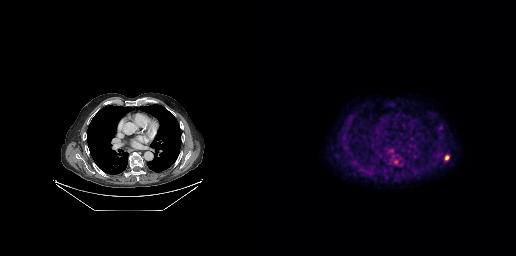
{"modality":"PSMA PET/CT","view":"axial","tracer":"18F-PSMA","image_size":[516,256],"boxes_on":"pet_panel","coord_format":"x0,y0,x1,y1","lesion_bboxes":[],"small_foci_centers":[[446,157]]}